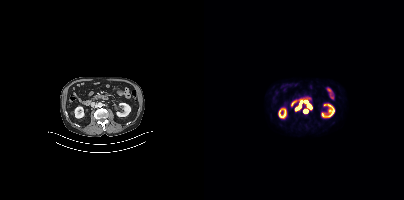
Two-panel axial: CT | PSMA PET, 18F tracer. Slice position z = -1178 mm. Coordinates are pixels of the whole 404×200 image, on the PET (right) panel. PSMA-avid tumor lesion bounding boxes (x0, y0)-(x1, y1): (306, 104)-(311, 109) | (299, 102)-(301, 107). Small PSMA-avid foci (2 to 4 PET voxels across) near (center x, center y): (305, 111) | (305, 101) | (296, 109).